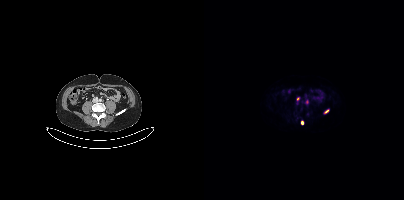
modality: PSMA PET/CT | tracer: 68Ga-PSMA | view: axial | PET matrix: 200×200
Coordinates are pixels of the whole 404×200 image, on the PET (right) panel. Small PSMA-avid foci (2 to 4 PET voxels across) near (center x, center y): (307, 101) | (298, 99) | (326, 111) | (302, 122).